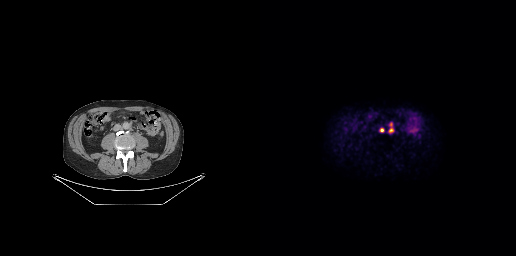
- Left: CT. Right: PSMA PET, same axial level, 18F tracer
- slice position z = -483 mm
- PET matrix 256×256, 2.7 mm in-plane voxel size
Findings: Coordinates are pixels of the whole 516×256 image, on the PET (right) panel. PSMA-avid tumor lesion bounding boxes (x1, y1, x2, y2): x1=388 y1=122 x2=393 y2=133 / x1=380 y1=128 x2=384 y2=132.